Technique: Two-panel axial: CT | PSMA PET, 18F-PSMA tracer. slice 283 of 389.
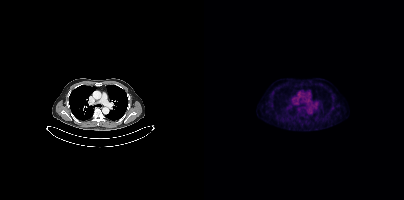
Findings: Only PSMA-avid lesion pieces thinner than 2 PET voxels on this slice (not listed).